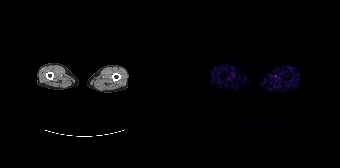
Left: CT. Right: PSMA PET, same axial level, 68Ga tracer. Acquired on Siemens Biograph 64-4R TruePoint. Slice position z = -786 mm. PET matrix 168×168, 4.1 mm in-plane voxel size. No PSMA-avid tumor lesions on this slice.